Left: CT. Right: PSMA PET, same axial level, 18F tracer. Slice position z = -994 mm.
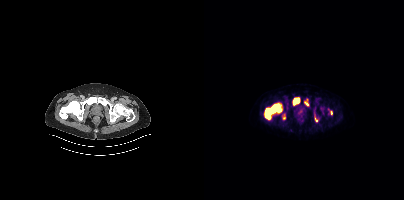
Coordinates are pixels of the whole 404×200 image, on the PET (right) panel. (showing 6 of 9 foci) PSMA-avid tumor lesion bounding boxes (x0,y0,x1,y1): [265,104,281,119], [293,98,299,104], [304,102,308,105]. Small PSMA-avid foci (2 to 4 PET voxels across) near (center x, center y): (284, 118), (331, 112), (316, 120).